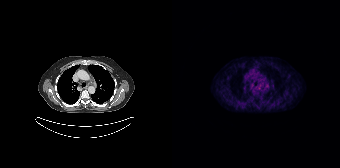
Two-panel axial: CT | PSMA PET, 68Ga-PSMA tracer. Acquired on Siemens Biograph 64-4R TruePoint. Slice 122 of 165. PET matrix 168×168, 4.1 mm in-plane voxel size. This slice has no annotated PSMA-avid lesion.